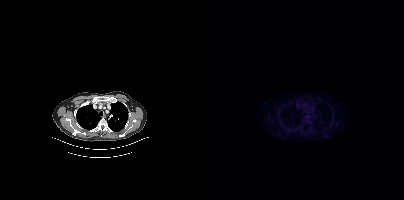
No tumor lesions annotated on this slice.